Left: CT. Right: PSMA PET, same axial level, [68Ga]Ga-PSMA-11 tracer. Slice position z = -1182 mm. PET matrix 168×168, 4.1 mm in-plane voxel size.
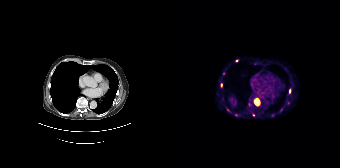
Coordinates are pixels of the whole 340×168 image, on the PET (right) panel. (showing 8 of 9 foci) PSMA-avid tumor lesion bounding box (x0, y0)-(x1, y1): (254, 99)-(259, 105). Small PSMA-avid foci (2 to 4 PET voxels across) near (center x, center y): (221, 84) / (289, 90) / (236, 60) / (223, 73) / (288, 103) / (228, 109) / (253, 114).